Two-panel axial: CT | PSMA PET, [18F]PSMA-1007 tracer.
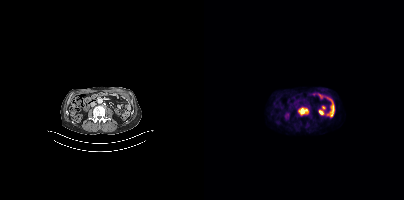
Coordinates are pixels of the whole 404×200 image, on the PET (right) panel. PSMA-avid tumor lesion bounding boxes:
| # | x0 | y0 | x1 | y1 |
|---|---|---|---|---|
| 1 | 298 | 107 | 308 | 115 |